Two-panel axial: CT | PSMA PET, 18F tracer. Acquired on GE Discovery 690.
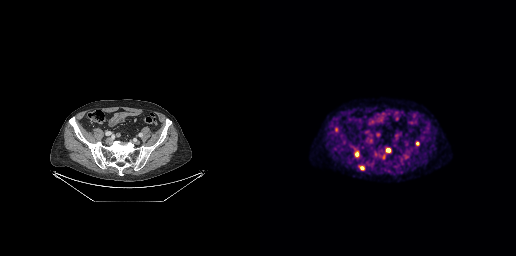
Coordinates are pixels of the whole 516×256 image, on the PET (right) panel. PSMA-avid tumor lesion bounding boxes (partial; 1 more focus not listed):
| # | x0 | y0 | x1 | y1 |
|---|---|---|---|---|
| 1 | 355 | 151 | 358 | 156 |
Small PSMA-avid foci (2 to 4 PET voxels across) near (center x, center y): (417, 143); (388, 150); (383, 156).